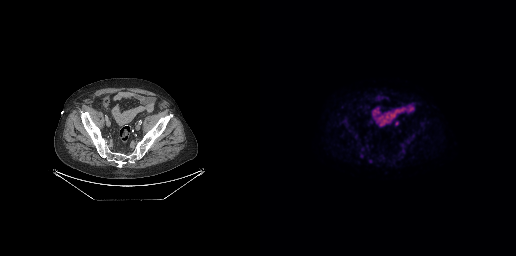
{"modality":"PSMA PET/CT","view":"axial","tracer":"18F","image_size":[516,256],"boxes_on":"pet_panel","coord_format":"x0,y0,x1,y1","psma_avid_lesions":false}